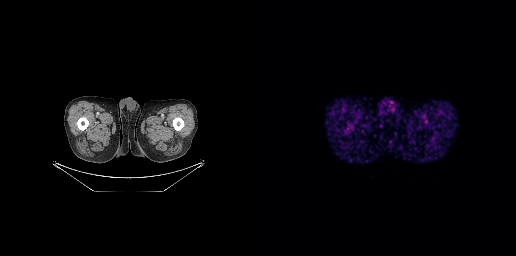
modality: PSMA PET/CT | tracer: [68Ga]Ga-PSMA-11 | view: axial | PET matrix: 256×256
Negative for PSMA-avid disease on this slice.